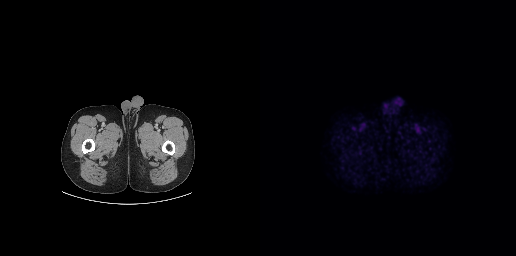
No tumor lesions annotated on this slice.
modality: PSMA PET/CT | tracer: [18F]PSMA-1007 | view: axial | PET matrix: 256×256